Technique: Left: CT. Right: PSMA PET, same axial level, [18F]PSMA-1007 tracer. acquired on GE Discovery 690.
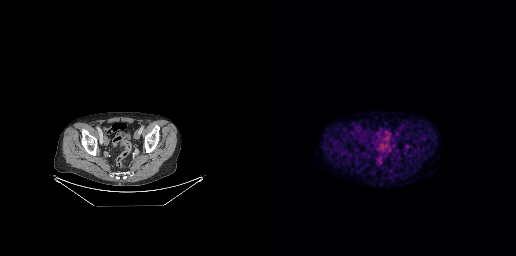
Findings: This slice has no annotated PSMA-avid lesion.